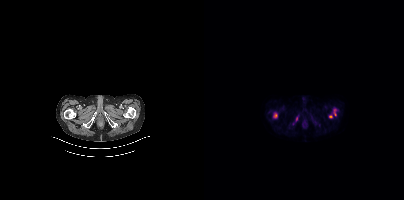
Findings: Coordinates are pixels of the whole 404×200 image, on the PET (right) panel. PSMA-avid tumor lesion bounding boxes (x0, y0)-(x1, y1): (273, 112)-(277, 118) | (293, 115)-(299, 124) | (333, 109)-(336, 115). Small PSMA-avid focus (2 to 4 PET voxels across) near (center x, center y): (330, 116).
Technique: Paired axial CT (left) and PSMA PET (right), 18F-PSMA tracer. acquired on Siemens Biograph mCT Flow 20. PET matrix 200×200, 4.1 mm in-plane voxel size.